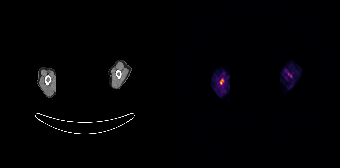
Coordinates are pixels of the whole 340×168 image, on the PET (right) panel. (showing 1 of 2 foci) Small PSMA-avid focus (2 to 4 PET voxels across) near (center x, center y): (220, 82). Paired axial CT (left) and PSMA PET (right), 68Ga tracer. Slice 150 of 165. PET matrix 168×168, 4.1 mm in-plane voxel size. The face region was removed for patient privacy by blanking a rectangle over the head.